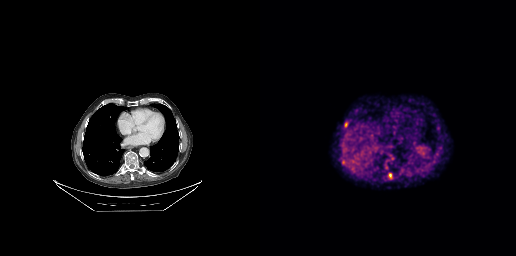
Coordinates are pixels of the whole 516×256 image, on the PET (right) panel. PSMA-avid tumor lesion bounding boxes (partial; 1 more focus not listed):
| # | x0 | y0 | x1 | y1 |
|---|---|---|---|---|
| 1 | 344 | 122 | 348 | 127 |
| 2 | 388 | 173 | 392 | 179 |
| 3 | 437 | 126 | 439 | 130 |
Small PSMA-avid foci (2 to 4 PET voxels across) near (center x, center y): (392, 158); (386, 166); (343, 162); (387, 160).
Left: CT. Right: PSMA PET, same axial level, 68Ga tracer. Slice position z = -346 mm.